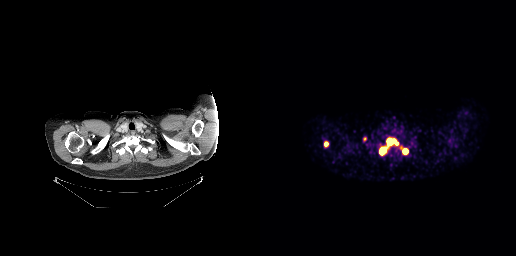
Findings: Coordinates are pixels of the whole 516×256 image, on the PET (right) panel. PSMA-avid tumor lesion bounding boxes (x0,y0,x1,y1): [379,138,398,155], [402,148,408,154], [324,141,328,147], [363,137,366,141].
Technique: Left: CT. Right: PSMA PET, same axial level, [68Ga]Ga-PSMA-11 tracer.